modality: PSMA PET/CT | tracer: 18F | view: axial | PET matrix: 200×200
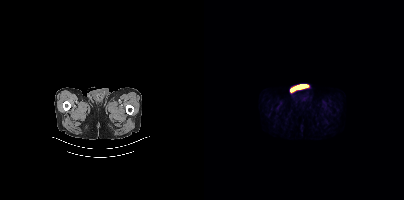
No PSMA-avid tumor lesions on this slice.